- Left: CT. Right: PSMA PET, same axial level, 18F-PSMA tracer
- slice position z = -990 mm
- PET matrix 200×200, 4.1 mm in-plane voxel size
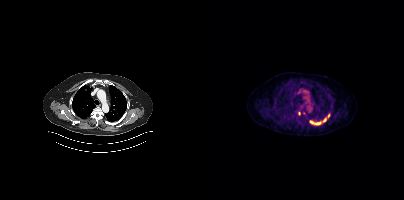
Findings: Coordinates are pixels of the whole 404×200 image, on the PET (right) panel. (showing 2 of 3 foci) PSMA-avid tumor lesion bounding box (x0, y0)-(x1, y1): (309, 114)-(330, 125). Small PSMA-avid focus (2 to 4 PET voxels across) near (center x, center y): (299, 113).